Technique: Left: CT. Right: PSMA PET, same axial level, 18F tracer. slice position z = -1202 mm. PET matrix 200×200, 4.1 mm in-plane voxel size.
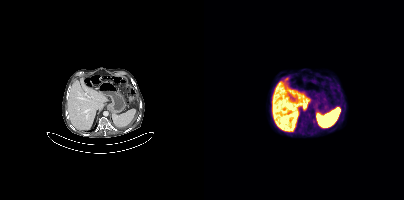
Findings: Only PSMA-avid lesion pieces thinner than 2 PET voxels on this slice (not listed).